Left: CT. Right: PSMA PET, same axial level, 68Ga tracer. Acquired on Siemens Biograph mCT Flow 20. PET matrix 200×200, 4.1 mm in-plane voxel size.
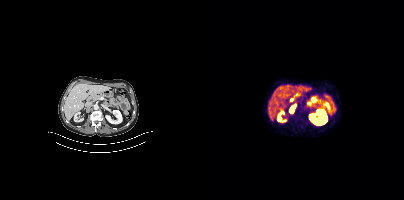
Coordinates are pixels of the whole 404×200 image, on the PET (right) panel. PSMA-avid tumor lesion bounding boxes:
| # | x0 | y0 | x1 | y1 |
|---|---|---|---|---|
| 1 | 290 | 105 | 295 | 112 |